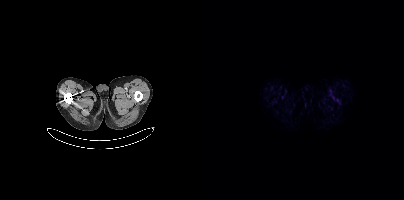
{"modality":"PSMA PET/CT","view":"axial","tracer":"18F-PSMA","image_size":[404,200],"boxes_on":"pet_panel","coord_format":"x0,y0,x1,y1","psma_avid_lesions":false}